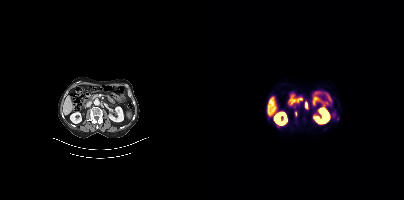
- Paired axial CT (left) and PSMA PET (right), [68Ga]Ga-PSMA-11 tracer
- slice position z = -1302 mm
Findings: Coordinates are pixels of the whole 404×200 image, on the PET (right) panel. (showing 3 of 5 foci) PSMA-avid tumor lesion bounding box (x0, y0)-(x1, y1): (296, 100)-(301, 102). Small PSMA-avid foci (2 to 4 PET voxels across) near (center x, center y): (337, 119) | (295, 114).